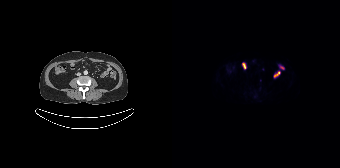
No tumor lesions annotated on this slice.